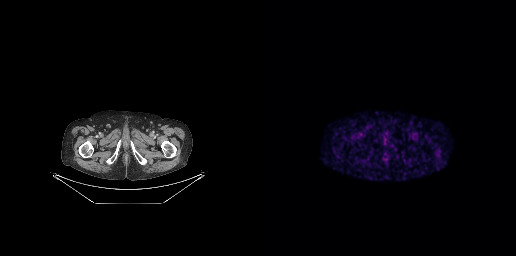
- Two-panel axial: CT | PSMA PET, 68Ga tracer
- acquired on GE Discovery 690
- slice 52 of 263
Findings: Negative for PSMA-avid disease on this slice.